modality: PSMA PET/CT | tracer: 18F-PSMA | view: axial | PET matrix: 200×200
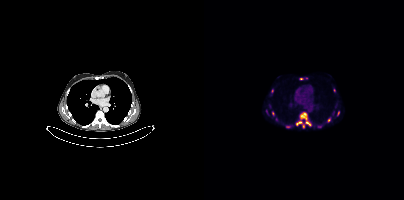
Coordinates are pixels of the whole 404×200 image, on the PET (right) panel. (showing 10 of 12 foci) PSMA-avid tumor lesion bounding boxes (x1, y1, x2, y2): x1=296 y1=112 x2=311 y2=128 | x1=327 y1=118 x2=330 y2=122 | x1=272 y1=111 x2=274 y2=115 | x1=337 y1=111 x2=339 y2=115. Small PSMA-avid foci (2 to 4 PET voxels across) near (center x, center y): (319, 126) | (301, 78) | (288, 126) | (272, 91) | (266, 111) | (276, 119).